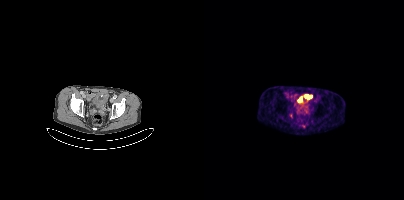
Coordinates are pixels of the whole 404×200 image, on the PET (right) panel. Small PSMA-avid focus (2 to 4 PET voxels across) near (center x, center y): (290, 115).